Technique: Paired axial CT (left) and PSMA PET (right), 68Ga tracer.
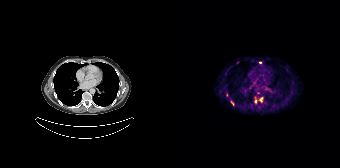
Findings: Coordinates are pixels of the whole 340×168 image, on the PET (right) panel. (showing 5 of 6 foci) PSMA-avid tumor lesion bounding box (x0,y0,x1,y1): [231,101,233,105]. Small PSMA-avid foci (2 to 4 PET voxels across) near (center x, center y): (261, 99), (255, 101), (260, 62), (226, 95).